Paired axial CT (left) and PSMA PET (right), [18F]PSMA-1007 tracer. Acquired on Siemens Biograph mCT Flow 20. Slice position z = -467 mm.
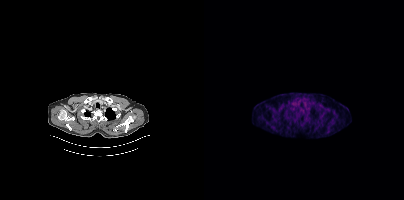
Negative for PSMA-avid disease on this slice.